modality: PSMA PET/CT | tracer: 18F-PSMA | view: axial
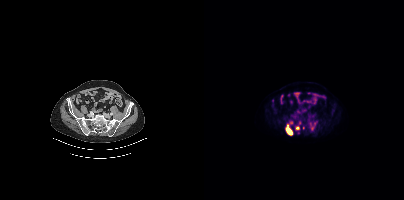
Coordinates are pixels of the whole 404×200 image, on the PET (right) panel. (showing 2 of 3 foci) PSMA-avid tumor lesion bounding box (x0,y0,x1,y1): [286,125,292,134]. Small PSMA-avid focus (2 to 4 PET voxels across) near (center x, center y): (297, 128).